Technique: Left: CT. Right: PSMA PET, same axial level, 18F-PSMA tracer. slice 786 of 963.
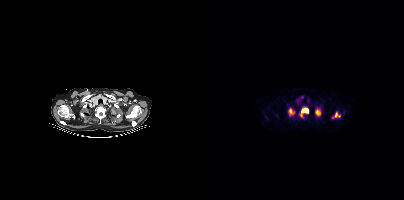
Findings: Coordinates are pixels of the whole 404×200 image, on the PET (right) panel. (showing 4 of 5 foci) PSMA-avid tumor lesion bounding boxes (x0, y0)-(x1, y1): (300, 108)-(308, 116); (315, 110)-(320, 115); (289, 109)-(292, 113); (335, 112)-(337, 117).